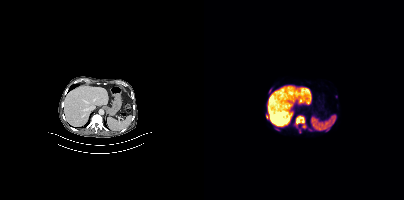
Coordinates are pixels of the whole 404×200 image, on the PET (right) panel. PSMA-avid tumor lesion bounding boxes (partial; 1 more focus not listed):
| # | x0 | y0 | x1 | y1 |
|---|---|---|---|---|
| 1 | 295 | 115 | 305 | 127 |
| 2 | 276 | 127 | 280 | 130 |
Small PSMA-avid foci (2 to 4 PET voxels across) near (center x, center y): (267, 117); (310, 129).
Two-panel axial: CT | PSMA PET, [18F]PSMA-1007 tracer. PET matrix 200×200, 4.1 mm in-plane voxel size.